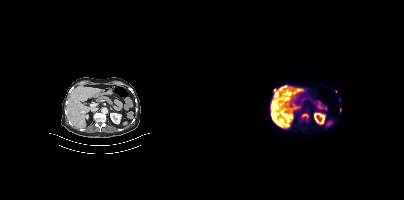
Two-panel axial: CT | PSMA PET, [18F]PSMA-1007 tracer. Acquired on Siemens Biograph mCT Flow 20.
Coordinates are pixels of the whole 404×200 image, on the PET (right) panel. PSMA-avid tumor lesion bounding boxes (partial; 2 more foci not listed):
| # | x0 | y0 | x1 | y1 |
|---|---|---|---|---|
| 1 | 274 | 89 | 279 | 96 |
| 2 | 286 | 90 | 291 | 95 |
Small PSMA-avid foci (2 to 4 PET voxels across) near (center x, center y): (300, 89); (273, 115); (276, 120).